Two-panel axial: CT | PSMA PET, 18F-PSMA tracer. Acquired on Siemens Biograph mCT Flow 20. Slice position z = -1527 mm. PET matrix 200×200, 4.1 mm in-plane voxel size.
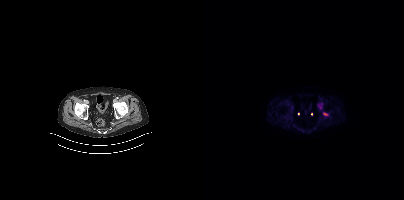
Coordinates are pixels of the whole 404×200 image, on the PET (right) panel. Small PSMA-avid focus (2 to 4 PET voxels across) near (center x, center y): (324, 113).